Two-panel axial: CT | PSMA PET, 18F tracer. Acquired on Siemens Biograph mCT Flow 20. PET matrix 200×200, 4.1 mm in-plane voxel size.
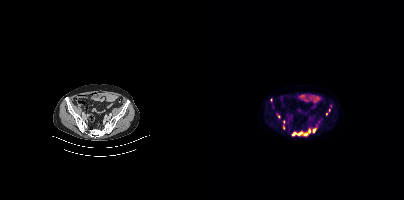
Coordinates are pixels of the whole 404×200 image, on the PET (right) panel. PSMA-avid tumor lesion bounding boxes (partial; 2 more foci not listed):
| # | x0 | y0 | x1 | y1 |
|---|---|---|---|---|
| 1 | 292 | 128 | 310 | 136 |
| 2 | 312 | 128 | 316 | 132 |
| 3 | 277 | 114 | 280 | 118 |
Small PSMA-avid foci (2 to 4 PET voxels across) near (center x, center y): (326, 114); (316, 125); (329, 110); (283, 122).